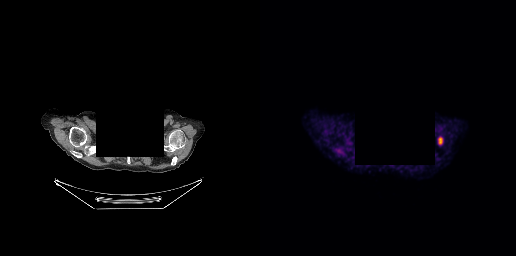
Coordinates are pixels of the whole 516×256 image, on the PET (right) panel. PSMA-avid tumor lesion bounding box (x0, y0)-(x1, y1): (439, 138)-(441, 143).
deidentification: head region blacked out before release | modality: PSMA PET/CT | tracer: [18F]PSMA-1007 | view: axial | PET matrix: 256×256